Technique: Two-panel axial: CT | PSMA PET, 18F-PSMA tracer. slice 244 of 415.
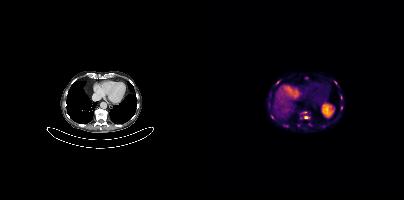
Findings: Coordinates are pixels of the whole 404×200 image, on the PET (right) panel. (showing 6 of 8 foci) PSMA-avid tumor lesion bounding box (x1, y1, x2, y2): x1=304 y1=116 x2=309 y2=118. Small PSMA-avid foci (2 to 4 PET voxels across) near (center x, center y): (272, 116) | (341, 97) | (341, 107) | (278, 82) | (304, 112).